Paired axial CT (left) and PSMA PET (right), 18F-PSMA tracer. Slice position z = -1361 mm. PET matrix 200×200, 4.1 mm in-plane voxel size.
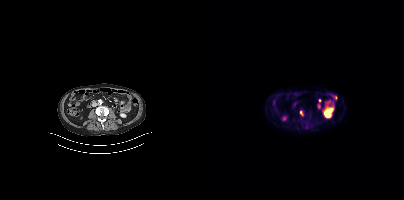
Coordinates are pixels of the whole 404×200 image, on the PET (right) panel. Small PSMA-avid focus (2 to 4 PET voxels across) near (center x, center y): (301, 113).